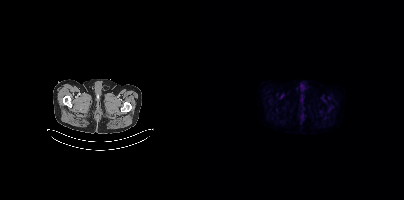
This slice has no annotated PSMA-avid lesion.